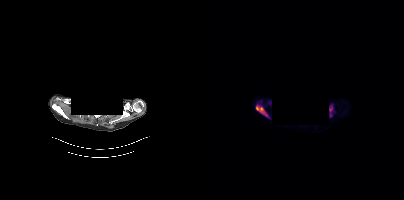
Findings: Coordinates are pixels of the whole 404×200 image, on the PET (right) panel. PSMA-avid tumor lesion bounding boxes (x1, y1, x2, y2): x1=256 y1=105 x2=267 y2=116; x1=329 y1=105 x2=332 y2=116. Small PSMA-avid focus (2 to 4 PET voxels across) near (center x, center y): (269, 102).
Technique: Left: CT. Right: PSMA PET, same axial level, [18F]PSMA-1007 tracer.
Note: Any black rectangle over the head is a privacy mask, not anatomy.